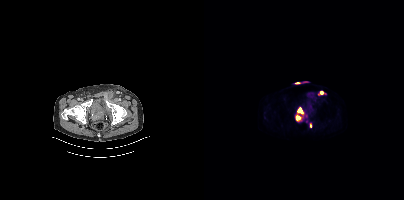
Findings: Coordinates are pixels of the whole 404×200 image, on the PET (right) panel. PSMA-avid tumor lesion bounding boxes (x1, y1, x2, y2): x1=297 y1=107 x2=303 y2=113; x1=295 y1=115 x2=300 y2=120. Small PSMA-avid foci (2 to 4 PET voxels across) near (center x, center y): (321, 92); (310, 125).
- Left: CT. Right: PSMA PET, same axial level, 18F tracer